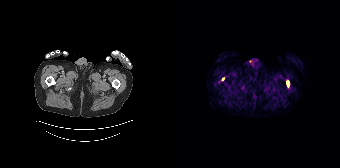
Coordinates are pixels of the whole 340×168 image, on the PET (right) panel. PSMA-avid tumor lesion bounding box (x0, y0)-(x1, y1): (286, 81)-(289, 87). Small PSMA-avid focus (2 to 4 PET voxels across) near (center x, center y): (223, 79).
modality: PSMA PET/CT | tracer: 68Ga-PSMA | view: axial | PET matrix: 168×168